Paired axial CT (left) and PSMA PET (right), 18F-PSMA tracer. Acquired on Siemens Biograph mCT Flow 20. Head region blanked for anonymization (face removed).
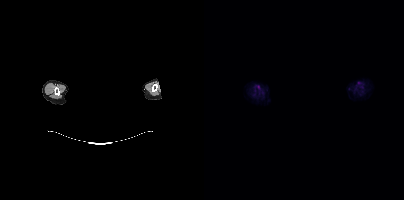
Negative for PSMA-avid disease on this slice.